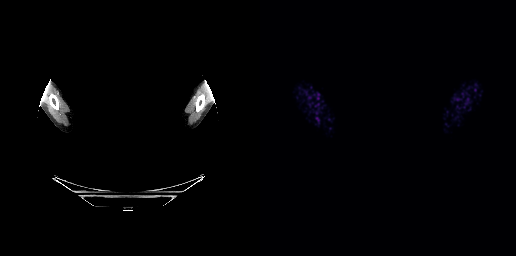
An anonymization step blacked out a rectangle over the head in this scan. Left: CT. Right: PSMA PET, same axial level, [68Ga]Ga-PSMA-11 tracer. PET matrix 256×256, 2.7 mm in-plane voxel size. No tumor lesions annotated on this slice.